Left: CT. Right: PSMA PET, same axial level, 18F-PSMA tracer. PET matrix 256×256, 2.7 mm in-plane voxel size.
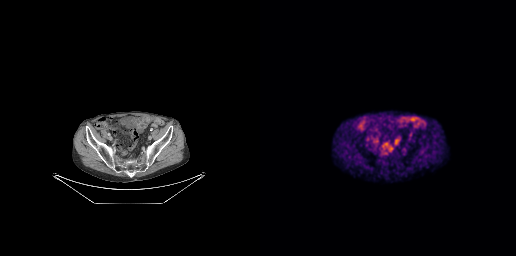
No tumor lesions annotated on this slice.